- a rectangular block over the head has been blanked out for de-identification
- Two-panel axial: CT | PSMA PET, 18F-PSMA tracer
- slice 365 of 389
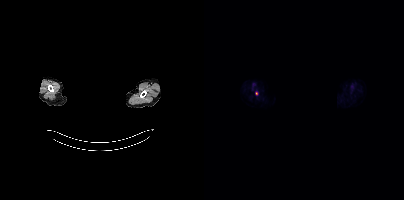
Findings: Coordinates are pixels of the whole 404×200 image, on the PET (right) panel. Small PSMA-avid focus (2 to 4 PET voxels across) near (center x, center y): (256, 93).